Two-panel axial: CT | PSMA PET, [18F]PSMA-1007 tracer. Acquired on Siemens Biograph mCT Flow 20. Slice 40 of 417. PET matrix 200×200, 4.1 mm in-plane voxel size.
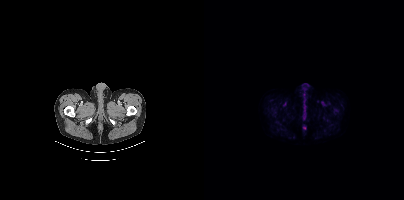
Negative for PSMA-avid disease on this slice.